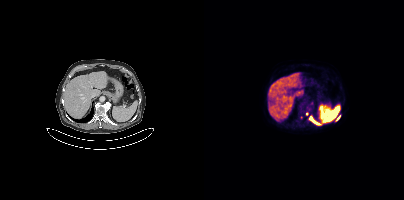
Technique: Two-panel axial: CT | PSMA PET, 18F tracer. acquired on Siemens Biograph mCT Flow 20. slice position z = -603 mm.
Findings: Coordinates are pixels of the whole 404×200 image, on the PET (right) panel. (showing 2 of 3 foci) PSMA-avid tumor lesion bounding boxes (x0, y0)-(x1, y1): (310, 116)-(318, 124) / (336, 115)-(340, 120).